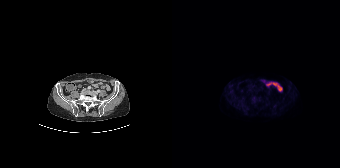
- Left: CT. Right: PSMA PET, same axial level, [18F]PSMA-1007 tracer
- slice 58 of 165
- PET matrix 168×168, 4.1 mm in-plane voxel size
Findings: Negative for PSMA-avid disease on this slice.